- Two-panel axial: CT | PSMA PET, [68Ga]Ga-PSMA-11 tracer
- acquired on Siemens Biograph 64-4R TruePoint
- slice position z = -1444 mm
- PET matrix 168×168, 4.1 mm in-plane voxel size
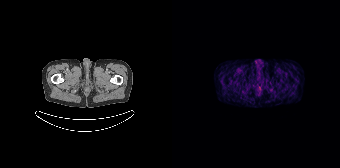
Findings: No PSMA-avid tumor lesions on this slice.